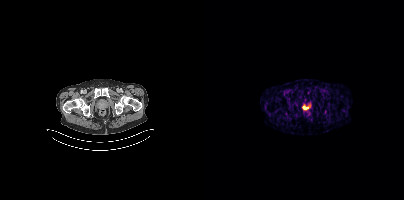
- Paired axial CT (left) and PSMA PET (right), 68Ga tracer
- acquired on Siemens Biograph mCT Flow 20
- slice 68 of 419
- PET matrix 200×200, 4.1 mm in-plane voxel size
Findings: Coordinates are pixels of the whole 404×200 image, on the PET (right) panel. PSMA-avid tumor lesion bounding box (x1, y1, x2, y2): x1=303 y1=106 x2=307 y2=109.